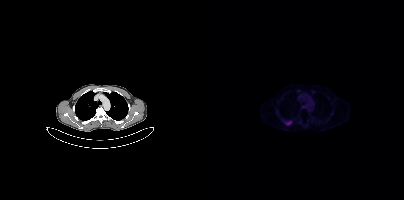
Coordinates are pixels of the whole 404×200 image, on the PET (right) panel. PSMA-avid tumor lesion bounding box (x1, y1, x2, y2): x1=285 y1=121 x2=291 y2=124.